- Paired axial CT (left) and PSMA PET (right), [18F]PSMA-1007 tracer
- slice position z = -1557 mm
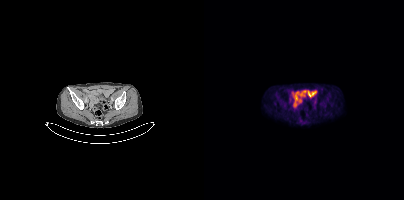
Findings: Negative for PSMA-avid disease on this slice.